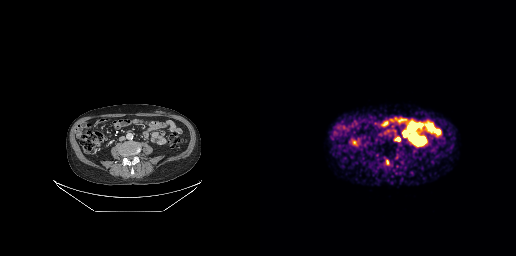
Paired axial CT (left) and PSMA PET (right), 68Ga-PSMA tracer. Acquired on GE Discovery 690. PET matrix 256×256, 2.7 mm in-plane voxel size. Coordinates are pixels of the whole 516×256 image, on the PET (right) panel. PSMA-avid tumor lesion bounding boxes (x1, y1, x2, y2): x1=395 y1=137 x2=400 y2=141; x1=385 y1=159 x2=388 y2=164.